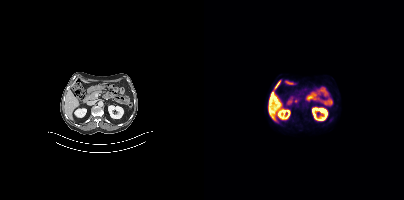
This slice has no annotated PSMA-avid lesion.